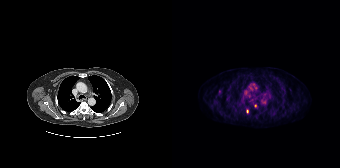
{"modality":"PSMA PET/CT","view":"axial","tracer":"18F","image_size":[340,168],"boxes_on":"pet_panel","coord_format":"x0,y0,x1,y1","partial":true,"lesion_bboxes":[],"small_foci_centers":[[247,111],[219,91],[255,105]]}